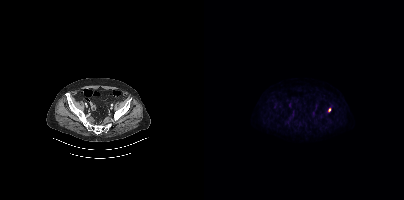
modality: PSMA PET/CT | tracer: 18F | view: axial
Coordinates are pixels of the whole 404×200 image, on the PET (right) panel. Small PSMA-avid focus (2 to 4 PET voxels across) near (center x, center y): (329, 109).